modality: PSMA PET/CT | tracer: [68Ga]Ga-PSMA-11 | view: axial
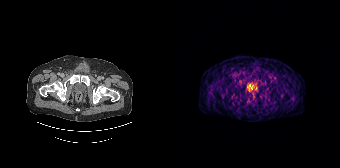
No PSMA-avid tumor lesions on this slice.